Left: CT. Right: PSMA PET, same axial level, 18F-PSMA tracer. Slice 259 of 299. PET matrix 256×256, 2.7 mm in-plane voxel size.
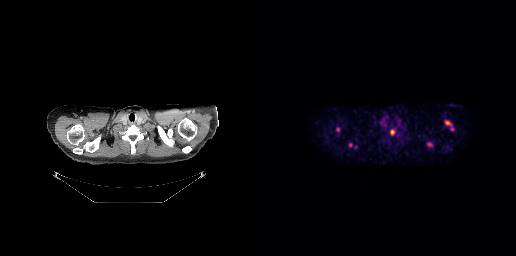
Coordinates are pixels of the whole 516×256 image, on the PET (right) panel. PSMA-avid tumor lesion bounding boxes:
| # | x0 | y0 | x1 | y1 |
|---|---|---|---|---|
| 1 | 444 | 120 | 453 | 130 |
| 2 | 336 | 126 | 340 | 132 |
| 3 | 390 | 129 | 394 | 135 |
| 4 | 427 | 142 | 432 | 146 |
Small PSMA-avid foci (2 to 4 PET voxels across) near (center x, center y): (350, 144); (355, 146).